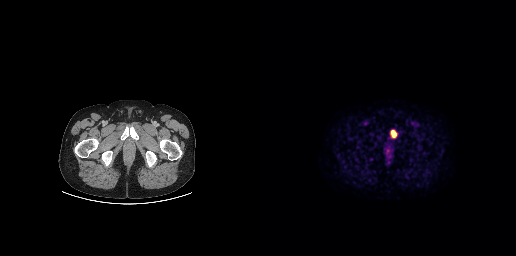
{"modality":"PSMA PET/CT","view":"axial","tracer":"18F-PSMA","image_size":[516,256],"boxes_on":"pet_panel","coord_format":"x0,y0,x1,y1","lesion_bboxes":[[390,130,397,138]]}